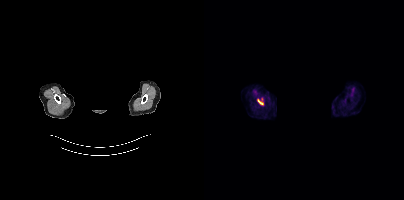
Coordinates are pixels of the whole 404×200 image, on the PET (right) panel. PSMA-avid tumor lesion bounding box (x1, y1, x2, y2): x1=258 y1=100 x2=262 y2=104. Paired axial CT (left) and PSMA PET (right), 18F tracer. Acquired on Siemens Biograph mCT Flow 20. A rectangular block over the head has been blanked out for de-identification.